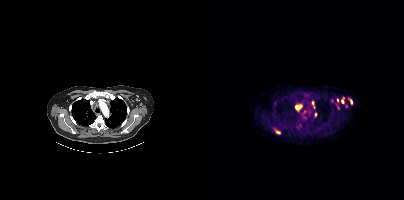
- Two-panel axial: CT | PSMA PET, 18F-PSMA tracer
- slice position z = 90 mm
Findings: Coordinates are pixels of the whole 404×200 image, on the PET (right) panel. (showing 12 of 16 foci) PSMA-avid tumor lesion bounding boxes (x0, y0)-(x1, y1): (295, 104)-(301, 109) | (276, 130)-(280, 133) | (336, 104)-(339, 108) | (348, 98)-(352, 103) | (312, 102)-(314, 107). Small PSMA-avid foci (2 to 4 PET voxels across) near (center x, center y): (306, 94) | (275, 103) | (342, 101) | (315, 114) | (337, 100) | (304, 111) | (343, 97).